modality: PSMA PET/CT | tracer: 68Ga-PSMA | view: axial | PET matrix: 256×256
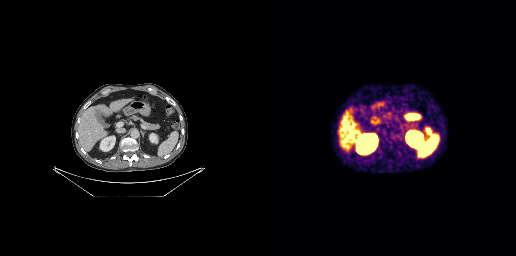
Coordinates are pixels of the whole 516×256 image, on the PET (right) panel. PSMA-avid tumor lesion bounding box (x1, y1, x2, y2): x1=426 y1=128 x2=430 y2=133.